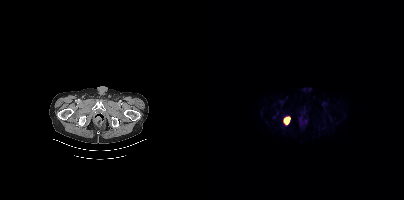
{"modality":"PSMA PET/CT","view":"axial","tracer":"18F","image_size":[404,200],"boxes_on":"pet_panel","coord_format":"x0,y0,x1,y1","lesion_bboxes":[[284,117,289,123]]}